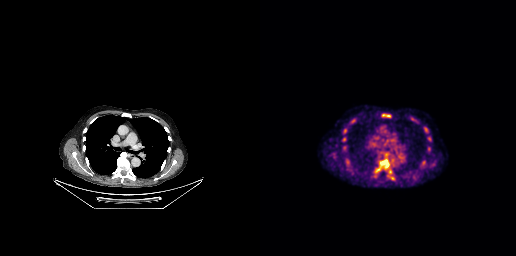
Coordinates are pixels of the whole 516×256 image, on the PET (right) panel. PSMA-avid tumor lesion bounding boxes (x0,y0,x1,y1): [375,159,389,172]; [382,114,390,117]. Small PSMA-avid foci (2 to 4 PET voxels across) near (center x, center y): (390, 171); (392, 178).